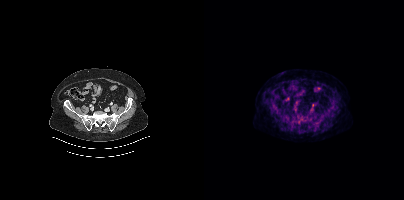
Technique: Paired axial CT (left) and PSMA PET (right), 18F-PSMA tracer.
Findings: No tumor lesions annotated on this slice.